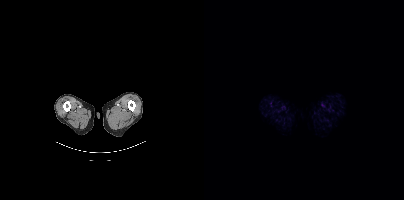
No tumor lesions annotated on this slice. Two-panel axial: CT | PSMA PET, 18F tracer.